Technique: Two-panel axial: CT | PSMA PET, 68Ga-PSMA tracer. slice 358 of 373.
Note: An anonymization step blacked out a rectangle over the head in this scan.
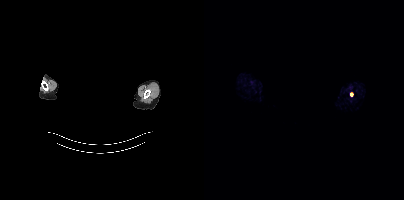
Findings: Coordinates are pixels of the whole 404×200 image, on the PET (right) panel. Small PSMA-avid focus (2 to 4 PET voxels across) near (center x, center y): (351, 94).